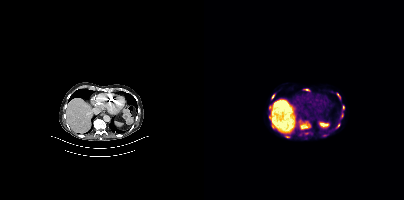
- Two-panel axial: CT | PSMA PET, 18F tracer
- acquired on Siemens Biograph mCT Flow 20
- slice position z = -486 mm
- PET matrix 200×200, 4.1 mm in-plane voxel size
Findings: Coordinates are pixels of the whole 404×200 image, on the PET (right) panel. (showing 10 of 11 foci) PSMA-avid tumor lesion bounding boxes (x1, y1, x2, y2): x1=300 y1=122 x2=310 y2=129; x1=337 y1=93 x2=340 y2=99; x1=271 y1=124 x2=275 y2=128; x1=342 y1=105 x2=344 y2=110; x1=341 y1=113 x2=343 y2=118; x1=305 y1=89 x2=309 y2=90. Small PSMA-avid foci (2 to 4 PET voxels across) near (center x, center y): (287, 136); (273, 96); (270, 107); (338, 124).